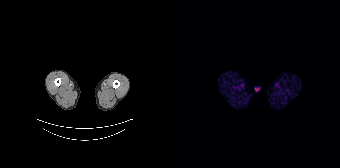
No tumor lesions annotated on this slice.